Paired axial CT (left) and PSMA PET (right), 18F-PSMA tracer. Acquired on Siemens Biograph mCT Flow 20. Slice 210 of 423.
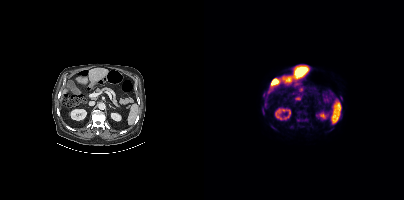
Coordinates are pixels of the whole 404×200 image, on the PET (right) panel. (showing 3 of 5 foci) PSMA-avid tumor lesion bounding boxes (x1, y1, x2, y2): x1=297 y1=118 x2=307 y2=121 / x1=296 y1=97 x2=300 y2=99. Small PSMA-avid focus (2 to 4 PET voxels across) near (center x, center y): (299, 111).